Paired axial CT (left) and PSMA PET (right), [18F]PSMA-1007 tracer. PET matrix 200×200, 4.1 mm in-plane voxel size.
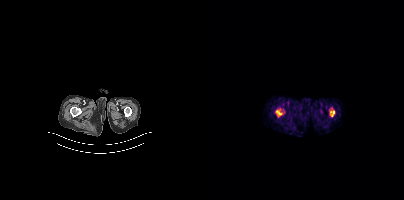
Coordinates are pixels of the whole 404×200 image, on the PET (right) panel. PSMA-avid tumor lesion bounding box (x0, y0)-(x1, y1): (275, 109)-(282, 117).